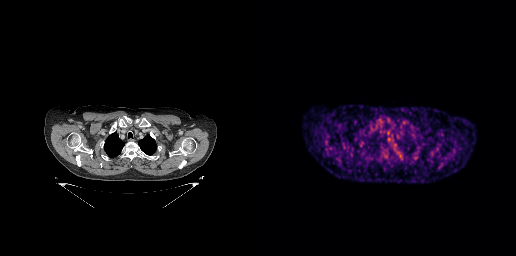
No tumor lesions annotated on this slice.
modality: PSMA PET/CT | tracer: 18F | view: axial